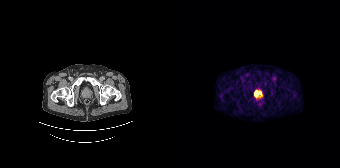
Coordinates are pixels of the whole 340×168 image, on the PET (right) panel. PSMA-avid tumor lesion bounding box (x0, y0)-(x1, y1): (254, 90)-(262, 97). Paired axial CT (left) and PSMA PET (right), 68Ga-PSMA tracer. Acquired on Siemens Biograph 64-4R TruePoint. PET matrix 168×168, 4.1 mm in-plane voxel size.